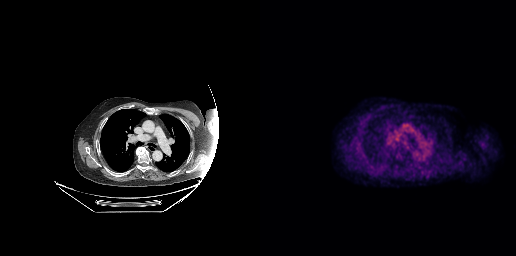
- Paired axial CT (left) and PSMA PET (right), [18F]PSMA-1007 tracer
- slice position z = -222 mm
- PET matrix 256×256, 2.7 mm in-plane voxel size
Findings: This slice has no annotated PSMA-avid lesion.